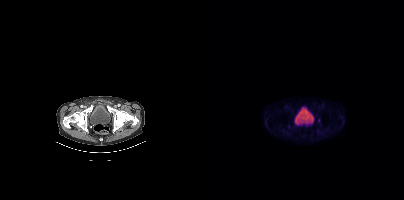
This slice has no annotated PSMA-avid lesion.